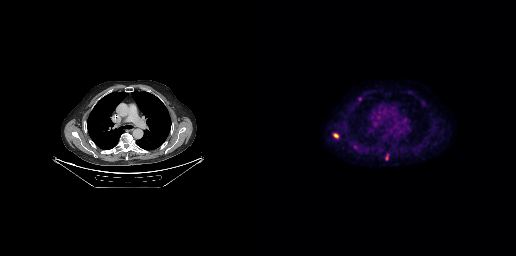
Left: CT. Right: PSMA PET, same axial level, [18F]PSMA-1007 tracer. Acquired on GE Discovery 690. PET matrix 256×256, 2.7 mm in-plane voxel size. Coordinates are pixels of the whole 516×256 image, on the PET (right) panel. PSMA-avid tumor lesion bounding boxes (x0, y0)-(x1, y1): (333, 133)-(339, 138); (353, 145)-(357, 149); (358, 97)-(361, 101); (386, 155)-(388, 159). Small PSMA-avid focus (2 to 4 PET voxels across) near (center x, center y): (423, 103).